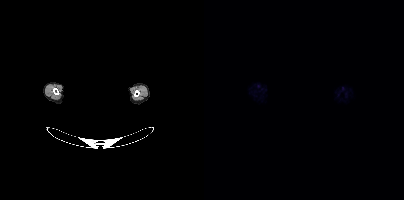
Negative for PSMA-avid disease on this slice.
The head region is masked for de-identification.